- Paired axial CT (left) and PSMA PET (right), 18F tracer
- PET matrix 200×200, 4.1 mm in-plane voxel size
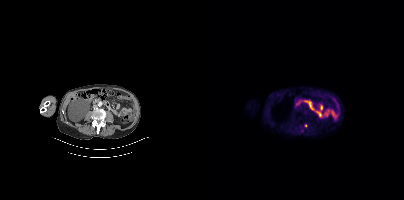
Findings: Coordinates are pixels of the whole 404×200 image, on the PET (right) panel. Small PSMA-avid focus (2 to 4 PET voxels across) near (center x, center y): (305, 125).